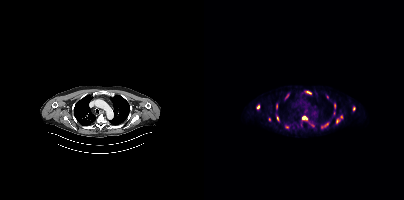
- Two-panel axial: CT | PSMA PET, 18F-PSMA tracer
- slice 276 of 401
Findings: Coordinates are pixels of the whole 404×200 image, on the PET (right) panel. (showing 15 of 16 foci) PSMA-avid tumor lesion bounding boxes (x0,y0,x1,y1): [321,123,328,129] [302,116,307,119] [336,118,339,123] [306,91,311,93] [285,94,288,98] [276,104,277,108] [334,104,335,108] [277,116,278,120]. Small PSMA-avid foci (2 to 4 PET voxels across) near (center x, center y): (341, 116) (258, 106) (353, 108) (312, 125) (287, 127) (269, 119) (327, 96).